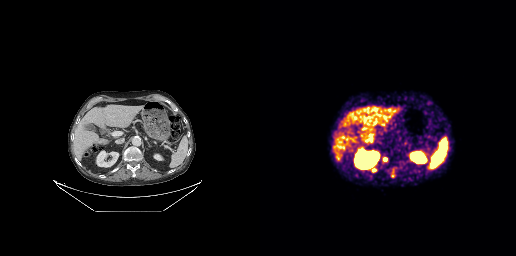
{"modality":"PSMA PET/CT","view":"axial","tracer":"68Ga","image_size":[516,256],"boxes_on":"pet_panel","coord_format":"x0,y0,x1,y1","lesion_bboxes":[[391,167,396,177],[370,167,376,172],[383,158,387,161]]}